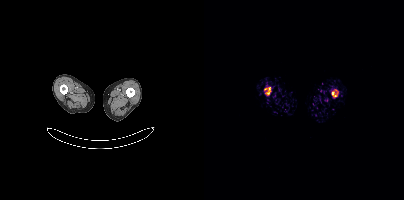
Coordinates are pixels of the whole 404×200 image, on the PET (right) panel. PSMA-avid tumor lesion bounding boxes (x1, y1, x2, y2): x1=264 y1=87 x2=271 y2=95 | x1=331 y1=89 x2=338 y2=97.